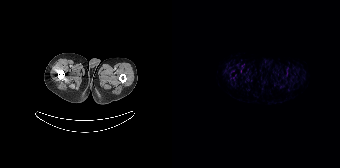
This slice has no annotated PSMA-avid lesion.